- Two-panel axial: CT | PSMA PET, 18F tracer
- slice position z = -1231 mm
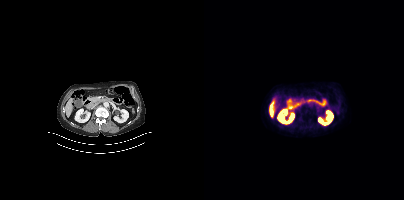
Findings: Negative for PSMA-avid disease on this slice.